modality: PSMA PET/CT | tracer: 18F | view: axial
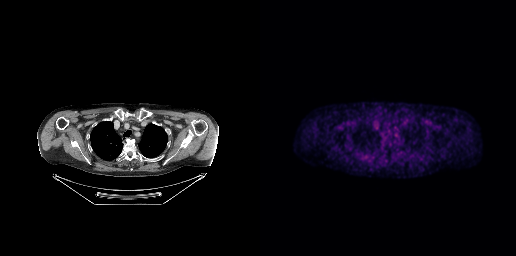
This slice has no annotated PSMA-avid lesion.